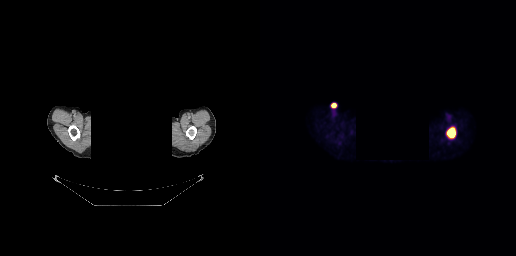
An anonymization step blacked out a rectangle over the head in this scan.
Coordinates are pixels of the whole 516×256 image, on the PET (right) panel. PSMA-avid tumor lesion bounding box (x0, y0)-(x1, y1): (446, 127)-(455, 138).